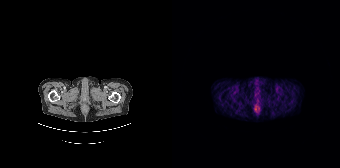
- Paired axial CT (left) and PSMA PET (right), 68Ga-PSMA tracer
- acquired on Siemens Biograph 64-4R TruePoint
Findings: This slice has no annotated PSMA-avid lesion.